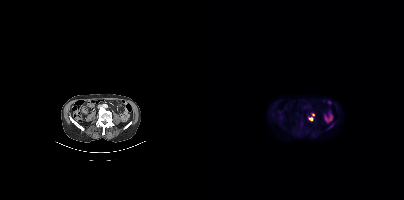
Coordinates are pixels of the whole 404×200 image, on the PET (right) panel. (showing 1 of 2 foci) Small PSMA-avid focus (2 to 4 PET voxels across) near (center x, center y): (310, 118). Left: CT. Right: PSMA PET, same axial level, [18F]PSMA-1007 tracer. Slice position z = -259 mm.